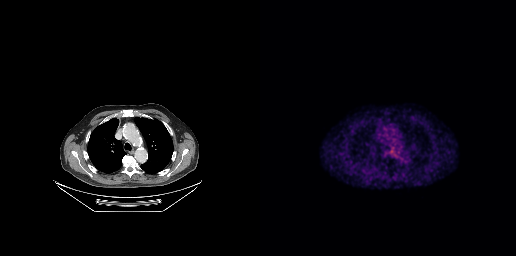
Findings: Negative for PSMA-avid disease on this slice.
- Left: CT. Right: PSMA PET, same axial level, [68Ga]Ga-PSMA-11 tracer
- acquired on GE Discovery 690
- slice 206 of 263